The face region was removed for patient privacy by blanking a rectangle over the head.
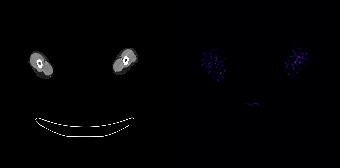
This slice has no annotated PSMA-avid lesion.